Technique: Paired axial CT (left) and PSMA PET (right), [18F]PSMA-1007 tracer.
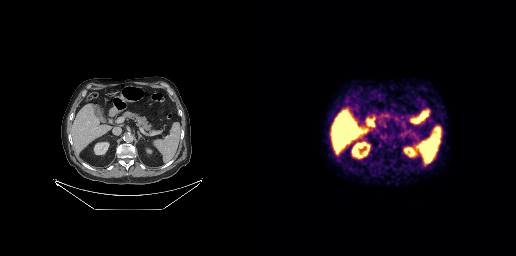
Findings: No tumor lesions annotated on this slice.